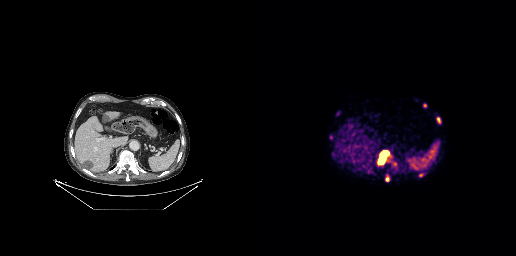
Left: CT. Right: PSMA PET, same axial level, 68Ga-PSMA tracer. Slice 157 of 263.
Coordinates are pixels of the whole 516×256 image, on the PET (right) panel. PSMA-avid tumor lesion bounding boxes:
| # | x0 | y0 | x1 | y1 |
|---|---|---|---|---|
| 1 | 379 | 151 | 388 | 164 |
| 2 | 385 | 175 | 389 | 181 |
| 3 | 419 | 173 | 423 | 176 |
Small PSMA-avid foci (2 to 4 PET voxels across) near (center x, center y): (438, 119); (395, 164); (425, 105).